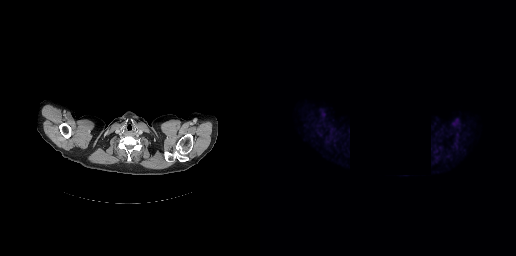
{"modality":"PSMA PET/CT","view":"axial","tracer":"18F-PSMA","image_size":[516,256],"boxes_on":"pet_panel","coord_format":"x0,y0,x1,y1","de-identification":"privacy mask (black rectangle)","psma_avid_lesions":false}